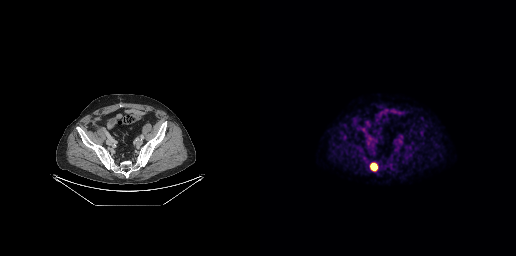
Paired axial CT (left) and PSMA PET (right), 18F tracer. PET matrix 256×256, 2.7 mm in-plane voxel size. Coordinates are pixels of the whole 516×256 image, on the PET (right) panel. PSMA-avid tumor lesion bounding box (x0, y0)-(x1, y1): (370, 163)-(377, 170).